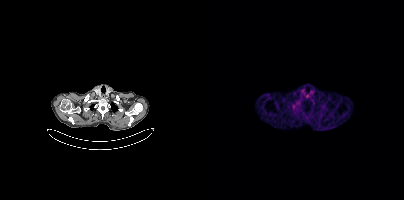
{"modality":"PSMA PET/CT","view":"axial","tracer":"[68Ga]Ga-PSMA-11","image_size":[404,200],"boxes_on":"pet_panel","coord_format":"x0,y0,x1,y1","psma_avid_lesions":false}